modality: PSMA PET/CT | tracer: 18F-PSMA | view: axial | PET matrix: 256×256
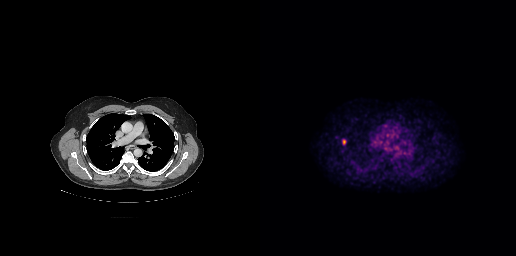
Coordinates are pixels of the whole 516×256 image, on the PET (right) panel. PSMA-avid tumor lesion bounding box (x0,y0,x1,y1): [342,139,345,144].